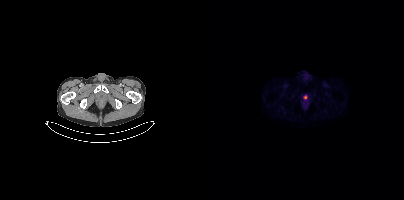
Findings: No PSMA-avid tumor lesions on this slice.
- Left: CT. Right: PSMA PET, same axial level, 18F tracer
- PET matrix 200×200, 4.1 mm in-plane voxel size